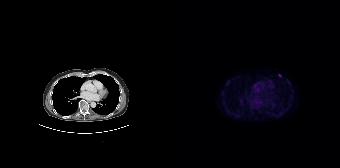
- Two-panel axial: CT | PSMA PET, 18F tracer
- acquired on Siemens Biograph 64-4R TruePoint
Findings: Coordinates are pixels of the whole 340×168 image, on the PET (right) panel. Small PSMA-avid focus (2 to 4 PET voxels across) near (center x, center y): (279, 75).